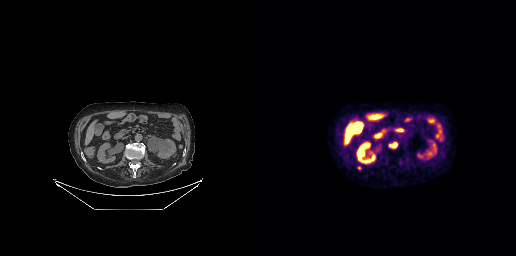
modality: PSMA PET/CT | tracer: [18F]PSMA-1007 | view: axial
Coordinates are pixels of the whole 516×256 image, on the PET (right) panel. PSMA-avid tumor lesion bounding box (x0,y0,x1,y1): [389,142,397,148]. Small PSMA-avid focus (2 to 4 PET voxels across) near (center x, center y): (359, 167).